deidentification: head region blanked (face removed) | modality: PSMA PET/CT | tracer: [18F]PSMA-1007 | view: axial | PET matrix: 256×256
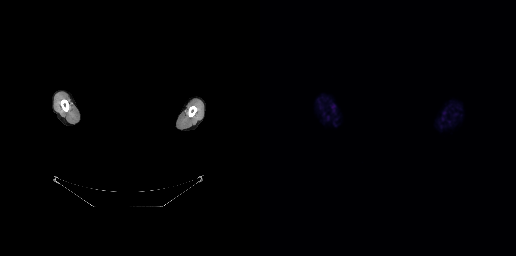
Negative for PSMA-avid disease on this slice.